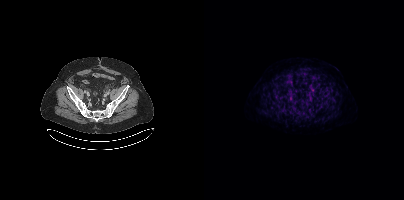
Technique: Left: CT. Right: PSMA PET, same axial level, 18F-PSMA tracer. acquired on Siemens Biograph mCT Flow 20. PET matrix 200×200, 4.1 mm in-plane voxel size.
Findings: Coordinates are pixels of the whole 404×200 image, on the PET (right) panel. Small PSMA-avid focus (2 to 4 PET voxels across) near (center x, center y): (310, 99).